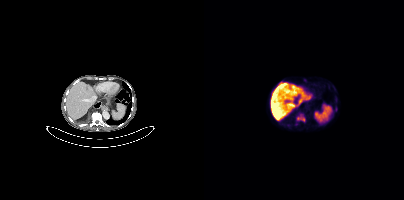
modality: PSMA PET/CT | tracer: [18F]PSMA-1007 | view: axial | PET matrix: 200×200
Coordinates are pixels of the whole 404×200 image, on the PET (right) panel. PSMA-avid tumor lesion bounding box (x1, y1, x2, y2): x1=297 y1=114 x2=305 y2=121.